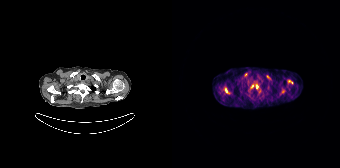
Coordinates are pixels of the whole 340×168 image, on the PET (right) panel. PSMA-avid tumor lesion bounding boxes (x1, y1, x2, y2): x1=288 y1=80 x2=292 y2=83; x1=225 y1=88 x2=227 y2=92. Small PSMA-avid foci (2 to 4 PET voxels across) near (center x, center y): (257, 86); (281, 92); (245, 74); (252, 86); (267, 76).